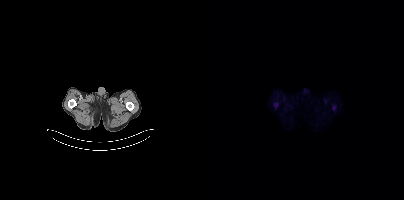
modality: PSMA PET/CT | tracer: [18F]PSMA-1007 | view: axial
No PSMA-avid tumor lesions on this slice.